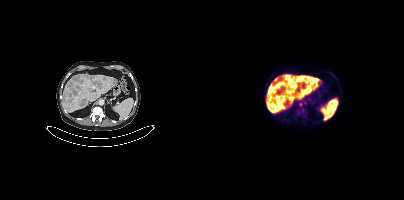
{"image_size":[404,200],"boxes_on":"pet_panel","coord_format":"x0,y0,x1,y1","lesion_bboxes":[[295,75,304,82],[273,108,278,112]],"small_foci_centers":[[300,104],[333,75]],"modality":"PSMA PET/CT","view":"axial","tracer":"[18F]PSMA-1007"}